- Paired axial CT (left) and PSMA PET (right), 18F tracer
- slice 149 of 403
- PET matrix 200×200, 4.1 mm in-plane voxel size
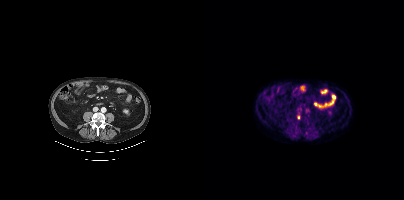
Findings: Coordinates are pixels of the whole 404×200 image, on the PET (right) panel. Small PSMA-avid focus (2 to 4 PET voxels across) near (center x, center y): (298, 117).